Technique: Two-panel axial: CT | PSMA PET, [18F]PSMA-1007 tracer. slice 324 of 413. PET matrix 200×200, 4.1 mm in-plane voxel size.
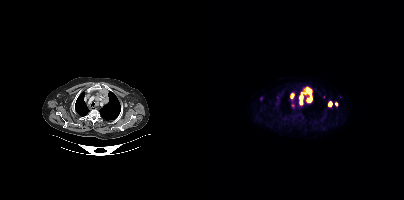
Findings: Coordinates are pixels of the whole 404×200 image, on the PET (right) panel. (showing 5 of 6 foci) PSMA-avid tumor lesion bounding boxes (x0, y0)-(x1, y1): (299, 87)-(312, 105) | (290, 93)-(294, 98) | (328, 101)-(332, 106). Small PSMA-avid foci (2 to 4 PET voxels across) near (center x, center y): (336, 103) | (292, 105).